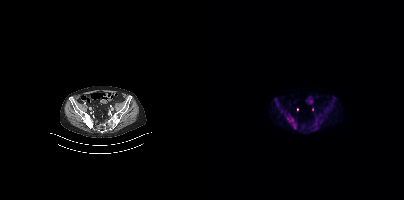
Findings: Coordinates are pixels of the whole 404×200 image, on the PET (right) panel. (showing 2 of 4 foci) PSMA-avid tumor lesion bounding boxes (x1, y1, x2, y2): x1=274 y1=98 x2=283 y2=113 | x1=287 y1=117 x2=295 y2=127.
Technique: Two-panel axial: CT | PSMA PET, 18F-PSMA tracer.